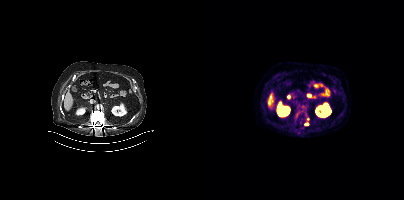
modality: PSMA PET/CT | tracer: 18F-PSMA | view: axial
Coordinates are pixels of the whole 404×200 image, on the PET (right) panel. (showing 2 of 3 foci) Small PSMA-avid foci (2 to 4 PET voxels across) near (center x, center y): (306, 124) | (296, 116).